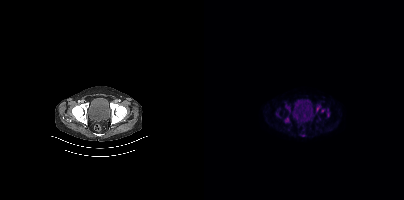
Coordinates are pixels of the whole 404×200 image, on the PET (right) panel. (showing 6 of 7 foci) PSMA-avid tumor lesion bounding boxes (x1, y1, x2, y2): x1=316 y1=105 x2=320 y2=112 / x1=285 y1=117 x2=289 y2=122 / x1=327 y1=109 x2=329 y2=117 / x1=285 y1=105 x2=290 y2=111. Small PSMA-avid foci (2 to 4 PET voxels across) near (center x, center y): (322, 110) / (277, 114).